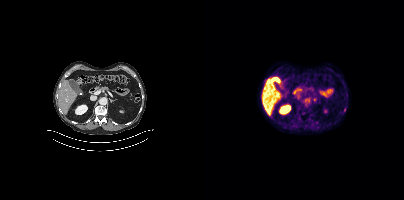
Negative for PSMA-avid disease on this slice.